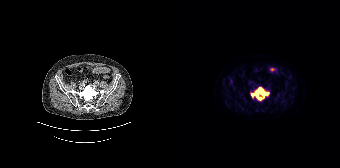
Coordinates are pixels of the whole 340×168 image, on the PET (right) panel. PSMA-avid tumor lesion bounding box (x0, y0)-(x1, y1): (250, 86)-(269, 100).
modality: PSMA PET/CT | tracer: [18F]PSMA-1007 | view: axial | PET matrix: 168×168